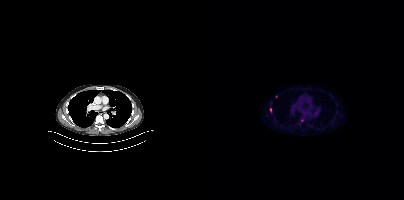
modality: PSMA PET/CT | tracer: [18F]PSMA-1007 | view: axial | PET matrix: 200×200
Coordinates are pixels of the whole 404×200 image, on the PET (right) panel. PSMA-avid tumor lesion bounding box (x0, y0)-(x1, y1): (301, 117)-(304, 121). Small PSMA-avid foci (2 to 4 PET voxels across) near (center x, center y): (276, 96); (270, 109).